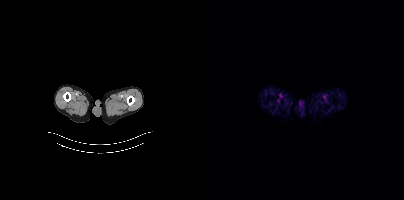
This slice has no annotated PSMA-avid lesion.